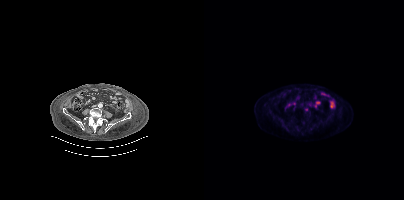
Two-panel axial: CT | PSMA PET, 18F tracer. PET matrix 200×200, 4.1 mm in-plane voxel size. Coordinates are pixels of the whole 404×200 image, on the PET (right) panel. Small PSMA-avid focus (2 to 4 PET voxels across) near (center x, center y): (306, 109).